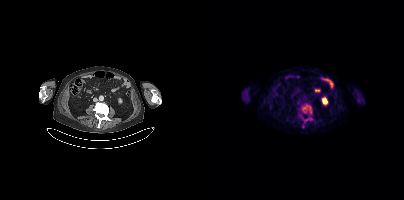
{"modality":"PSMA PET/CT","view":"axial","tracer":"18F-PSMA","image_size":[404,200],"boxes_on":"pet_panel","coord_format":"x0,y0,x1,y1","partial":true,"lesion_bboxes":[[301,104,312,113],[304,118,312,121]]}